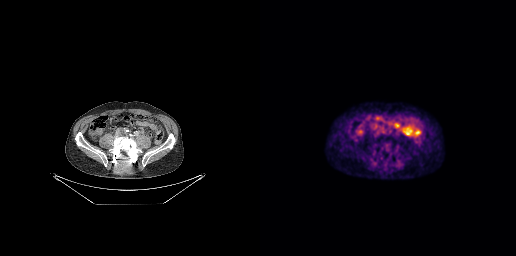
Two-panel axial: CT | PSMA PET, 18F-PSMA tracer. Slice position z = -526 mm. PET matrix 256×256, 2.7 mm in-plane voxel size. No tumor lesions annotated on this slice.